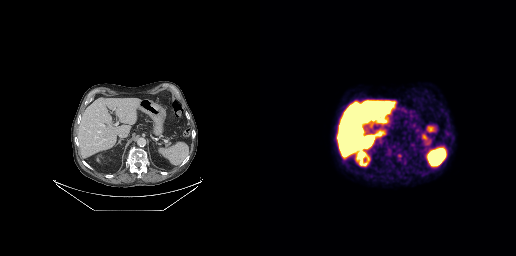
This slice has no annotated PSMA-avid lesion.
modality: PSMA PET/CT | tracer: 18F-PSMA | view: axial | PET matrix: 256×256